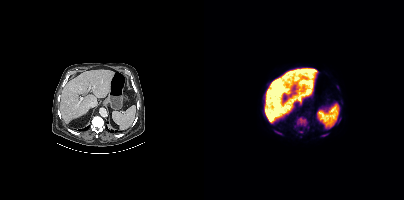
{"image_size":[404,200],"boxes_on":"pet_panel","coord_format":"x0,y0,x1,y1","partial":true,"lesion_bboxes":[[294,116,309,128],[336,85,339,89],[270,123,274,125],[278,132,282,134],[299,131,303,132]],"small_foci_centers":[[322,135],[274,130]],"modality":"PSMA PET/CT","view":"axial","tracer":"18F"}